Technique: Paired axial CT (left) and PSMA PET (right), 18F tracer. acquired on Siemens Biograph mCT Flow 20. slice 37 of 444. PET matrix 200×200, 4.1 mm in-plane voxel size.
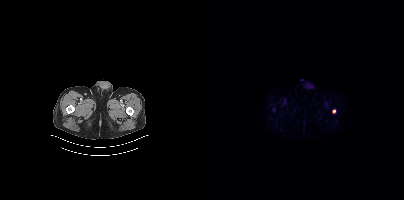
Findings: Coordinates are pixels of the whole 404×200 image, on the PET (right) panel. PSMA-avid tumor lesion bounding box (x0, y0)-(x1, y1): (332, 109)-(335, 113).